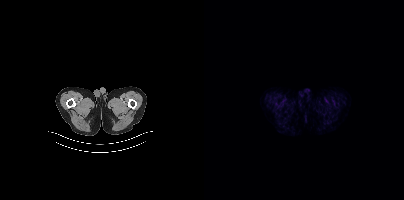
Technique: Paired axial CT (left) and PSMA PET (right), 18F tracer. slice 23 of 413.
Findings: This slice has no annotated PSMA-avid lesion.